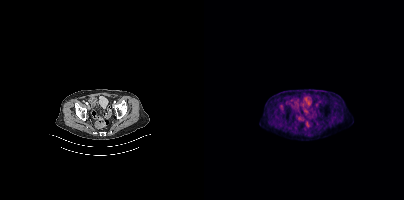
No PSMA-avid tumor lesions on this slice.